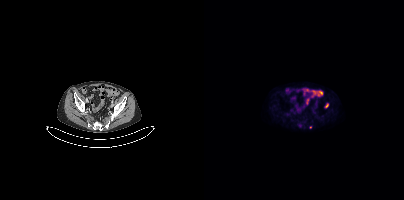
Coordinates are pixels of the whole 404×200 image, on the PET (right) panel. (showing 1 of 2 foci) Small PSMA-avid focus (2 to 4 PET voxels across) near (center x, center y): (326, 105).